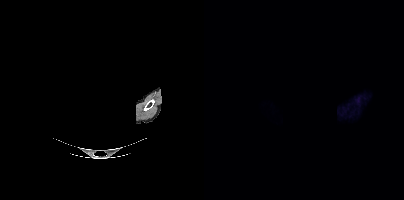
{"modality":"PSMA PET/CT","view":"axial","tracer":"[18F]PSMA-1007","image_size":[404,200],"boxes_on":"pet_panel","coord_format":"x0,y0,x1,y1","psma_avid_lesions":false,"de-identification":"facial region redacted"}